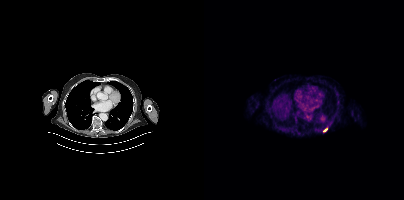
Left: CT. Right: PSMA PET, same axial level, 18F-PSMA tracer. PET matrix 200×200, 4.1 mm in-plane voxel size.
Coordinates are pixels of the whole 404×200 image, on the PET (right) panel. PSMA-avid tumor lesion bounding boxes:
| # | x0 | y0 | x1 | y1 |
|---|---|---|---|---|
| 1 | 323 | 128 | 327 | 131 |